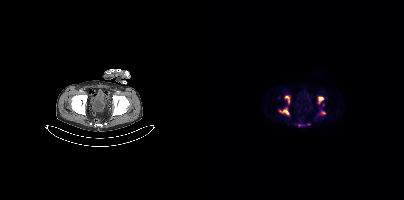
Technique: Left: CT. Right: PSMA PET, same axial level, 18F-PSMA tracer. acquired on Siemens Biograph mCT Flow 20. slice 80 of 409. PET matrix 200×200, 4.1 mm in-plane voxel size.
Findings: Coordinates are pixels of the whole 404×200 image, on the PET (right) panel. (showing 5 of 7 foci) PSMA-avid tumor lesion bounding boxes (x1, y1, x2, y2): x1=278 y1=107 x2=289 y2=115; x1=284 y1=95 x2=290 y2=104; x1=318 y1=96 x2=323 y2=103; x1=320 y1=110 x2=325 y2=114. Small PSMA-avid focus (2 to 4 PET voxels across) near (center x, center y): (299, 125).